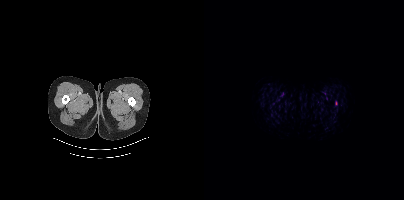
modality: PSMA PET/CT | tracer: 18F | view: axial
Coordinates are pixels of the whole 404×200 image, on the PET (right) panel. Small PSMA-avid focus (2 to 4 PET voxels across) near (center x, center y): (336, 102).